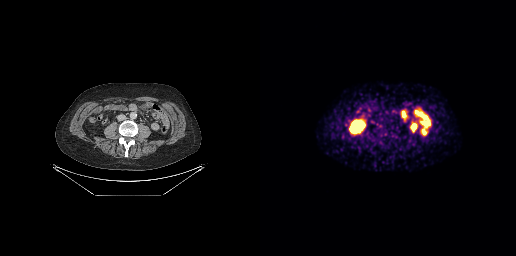
Paired axial CT (left) and PSMA PET (right), [68Ga]Ga-PSMA-11 tracer. Slice position z = -679 mm. No tumor lesions annotated on this slice.